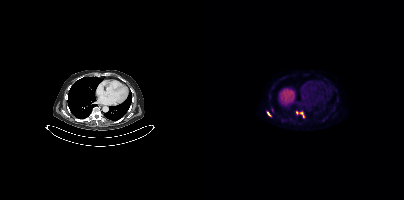
{"modality":"PSMA PET/CT","view":"axial","tracer":"18F","image_size":[404,200],"boxes_on":"pet_panel","coord_format":"x0,y0,x1,y1","lesion_bboxes":[[300,112,304,117]],"small_foci_centers":[[268,113],[272,110],[296,112]]}